Paired axial CT (left) and PSMA PET (right), 18F tracer. Acquired on GE Discovery 690.
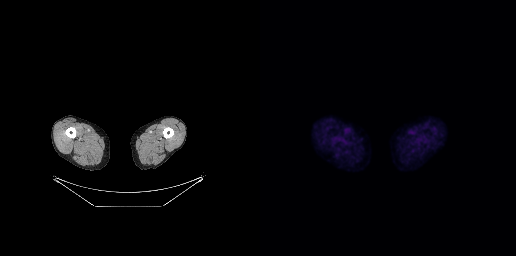
Negative for PSMA-avid disease on this slice.